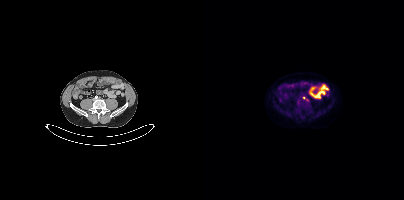
{"modality":"PSMA PET/CT","view":"axial","tracer":"18F-PSMA","image_size":[404,200],"boxes_on":"pet_panel","coord_format":"x0,y0,x1,y1","lesion_bboxes":[],"small_foci_centers":[[304,98]]}